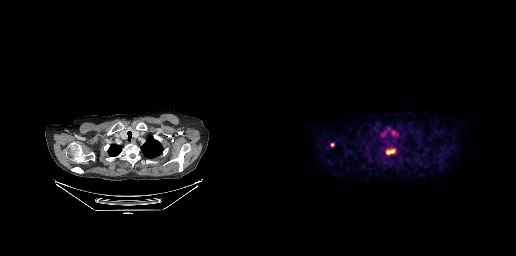
Technique: Paired axial CT (left) and PSMA PET (right), [18F]PSMA-1007 tracer. acquired on GE Discovery 690. slice 247 of 299.
Findings: Coordinates are pixels of the whole 516×256 image, on the PET (right) panel. PSMA-avid tumor lesion bounding box (x0, y0)-(x1, y1): (386, 149)-(394, 154). Small PSMA-avid focus (2 to 4 PET voxels across) near (center x, center y): (332, 144).